Left: CT. Right: PSMA PET, same axial level, [18F]PSMA-1007 tracer. PET matrix 200×200, 4.1 mm in-plane voxel size.
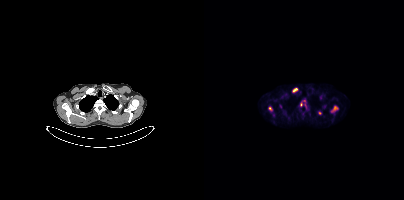
Coordinates are pixels of the whole 404×200 image, on the PET (right) panel. PSMA-avid tumor lesion bounding boxes (partial; 1 more focus not listed):
| # | x0 | y0 | x1 | y1 |
|---|---|---|---|---|
| 1 | 330 | 105 | 338 | 112 |
| 2 | 300 | 100 | 306 | 108 |
| 3 | 292 | 87 | 298 | 92 |
| 4 | 268 | 106 | 272 | 111 |
Small PSMA-avid foci (2 to 4 PET voxels across) near (center x, center y): (319, 112); (320, 97); (280, 106).